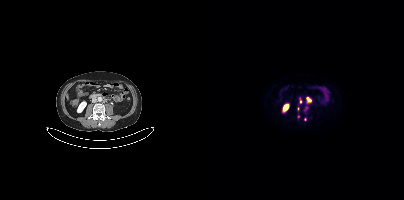
Coordinates are pixels of the whole 404×200 image, on the PET (right) panel. (showing 4 of 6 foci) PSMA-avid tumor lesion bounding boxes (x0,y0,x1,y1): [307,97,310,101] [299,99,301,103] [297,107,299,112]. Small PSMA-avid focus (2 to 4 PET voxels across) near (center x, center y): (306, 108).